Left: CT. Right: PSMA PET, same axial level, [18F]PSMA-1007 tracer. Acquired on Siemens Biograph mCT Flow 20. PET matrix 200×200, 4.1 mm in-plane voxel size.
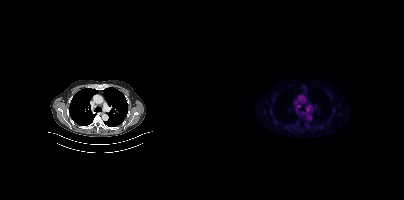
Negative for PSMA-avid disease on this slice.